Technique: Paired axial CT (left) and PSMA PET (right), 18F-PSMA tracer. acquired on Siemens Biograph mCT Flow 20. slice 141 of 415. PET matrix 200×200, 4.1 mm in-plane voxel size.
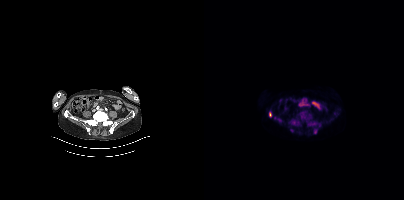
Findings: Coordinates are pixels of the whole 404×200 image, on the PET (right) panel. (showing 5 of 6 foci) PSMA-avid tumor lesion bounding boxes (x1, y1, x2, y2): x1=291 y1=120 x2=297 y2=125 | x1=308 y1=122 x2=315 y2=125 | x1=314 y1=129 x2=317 y2=133 | x1=269 y1=112 x2=271 y2=117. Small PSMA-avid focus (2 to 4 PET voxels across) near (center x, center y): (279, 119).